Left: CT. Right: PSMA PET, same axial level, [18F]PSMA-1007 tracer. Slice 128 of 383. PET matrix 200×200, 4.1 mm in-plane voxel size.
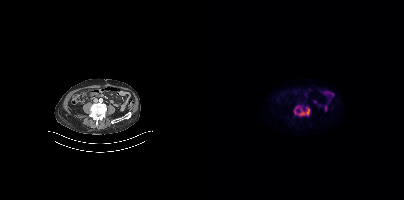
Coordinates are pixels of the whole 404×200 image, on the PET (right) panel. PSMA-avid tumor lesion bounding box (x0,y0,x1,y1): [293,105,310,116].